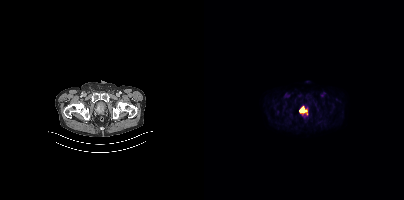
Paired axial CT (left) and PSMA PET (right), 18F-PSMA tracer. Slice position z = -1430 mm. PET matrix 200×200, 4.1 mm in-plane voxel size.
Coordinates are pixels of the whole 404×200 image, on the PET (right) panel. PSMA-avid tumor lesion bounding boxes:
| # | x0 | y0 | x1 | y1 |
|---|---|---|---|---|
| 1 | 300 | 107 | 308 | 115 |